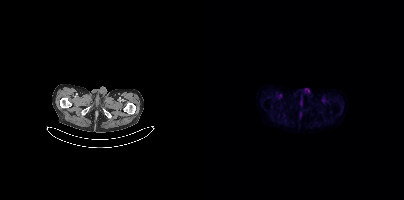
Two-panel axial: CT | PSMA PET, [18F]PSMA-1007 tracer. Acquired on Siemens Biograph mCT Flow 20. PET matrix 200×200, 4.1 mm in-plane voxel size. No PSMA-avid tumor lesions on this slice.